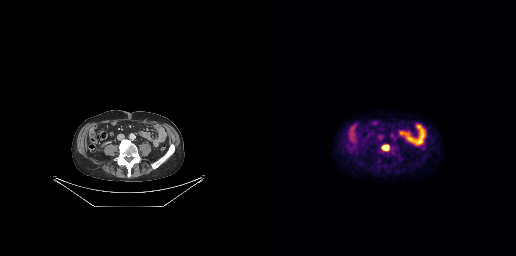
Coordinates are pixels of the whole 516×256 image, on the PET (right) panel. PSMA-avid tumor lesion bounding box (x0, y0)-(x1, y1): (382, 145)-(388, 150).